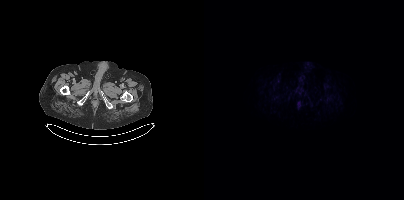
{"modality":"PSMA PET/CT","view":"axial","tracer":"18F","image_size":[404,200],"boxes_on":"pet_panel","coord_format":"x0,y0,x1,y1","psma_avid_lesions":false}